Two-panel axial: CT | PSMA PET, [18F]PSMA-1007 tracer.
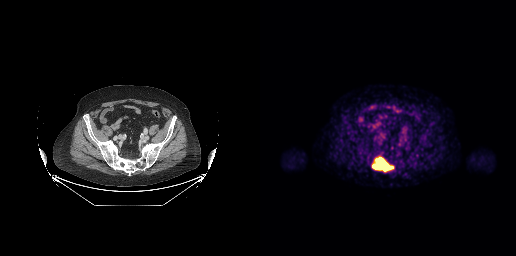
Coordinates are pixels of the whole 516×256 image, on the PET (right) panel. PSMA-avid tumor lesion bounding box (x0,y0,x1,y1): [372,156,393,171].